modality: PSMA PET/CT | tracer: [18F]PSMA-1007 | view: axial | PET matrix: 200×200
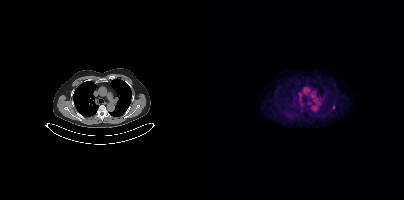
Coordinates are pixels of the whole 404×200 image, on the PET (right) panel. PSMA-avid tumor lesion bounding box (x0,y0,x1,y1): [333,105,334,109].